Technique: Left: CT. Right: PSMA PET, same axial level, 18F tracer.
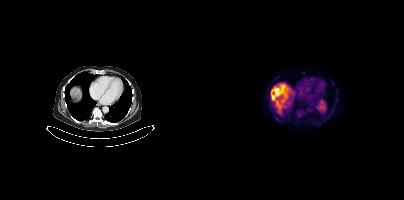
Findings: Coordinates are pixels of the whole 404×200 image, on the PET (right) panel. PSMA-avid tumor lesion bounding box (x1, y1, x2, y2): x1=271 y1=90 x2=277 y2=96. Small PSMA-avid focus (2 to 4 PET voxels across) near (center x, center y): (299, 113).